Two-panel axial: CT | PSMA PET, 68Ga tracer. Slice 113 of 165.
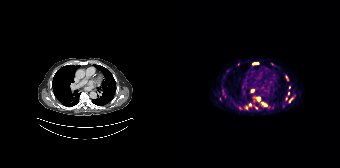
Coordinates are pixels of the whole 340×168 image, on the PET (right) panel. (showing 11 of 13 foci) PSMA-avid tumor lesion bounding boxes (x0,y0,x1,y1): [262,103,266,106], [253,63,258,64]. Small PSMA-avid foci (2 to 4 PET voxels across) near (center x, center y): (240, 107), (259, 98), (256, 107), (287, 79), (286, 98), (286, 76), (252, 90), (250, 104), (289, 101).